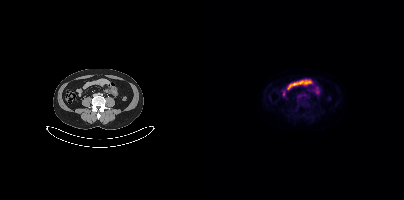
Negative for PSMA-avid disease on this slice.
modality: PSMA PET/CT | tracer: [18F]PSMA-1007 | view: axial